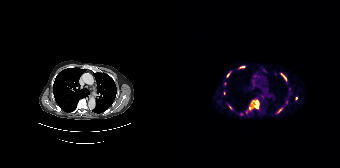
Coordinates are pixels of the whole 340×168 image, on the PET (right) panel. (showing 7 of 10 foci) PSMA-avid tumor lesion bounding boxes (x0, y0)-(x1, y1): (249, 100)-(259, 109); (281, 73)-(286, 80); (240, 66)-(245, 68); (226, 73)-(229, 77). Small PSMA-avid foci (2 to 4 PET voxels across) near (center x, center y): (279, 110); (230, 107); (296, 98). Paired axial CT (left) and PSMA PET (right), [68Ga]Ga-PSMA-11 tracer. Slice 119 of 165.